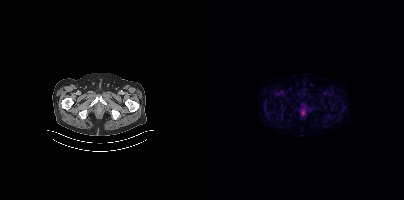
Two-panel axial: CT | PSMA PET, 68Ga tracer. PET matrix 200×200, 4.1 mm in-plane voxel size. Negative for PSMA-avid disease on this slice.